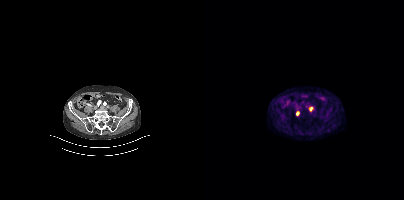
modality: PSMA PET/CT | tracer: 68Ga-PSMA | view: axial
Coordinates are pixels of the whole 404×200 image, on the PET (right) panel. PSMA-avid tumor lesion bounding box (x1, y1, x2, y2): x1=310 y1=107 x2=312 y2=111. Small PSMA-avid focus (2 to 4 PET voxels across) near (center x, center y): (297, 113).